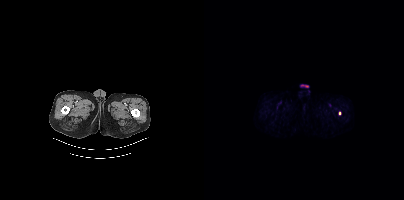
Two-panel axial: CT | PSMA PET, 18F tracer. Acquired on Siemens Biograph mCT Flow 20. PET matrix 200×200, 4.1 mm in-plane voxel size. Coordinates are pixels of the whole 404×200 image, on the PET (right) panel. Small PSMA-avid focus (2 to 4 PET voxels across) near (center x, center y): (339, 113).